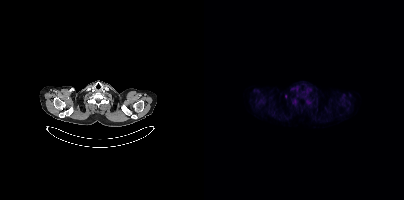
Coordinates are pixels of the whole 404×200 image, on the PET (right) panel. Small PSMA-avid focus (2 to 4 PET voxels across) near (center x, center y): (285, 96). Paired axial CT (left) and PSMA PET (right), 18F-PSMA tracer. Slice position z = -947 mm. PET matrix 200×200, 4.1 mm in-plane voxel size.